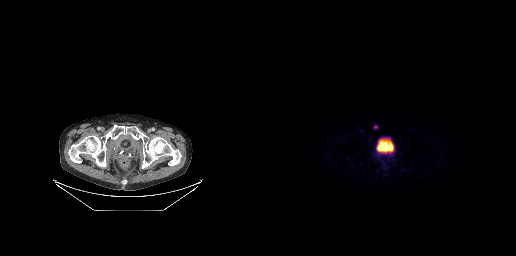
Paired axial CT (left) and PSMA PET (right), [68Ga]Ga-PSMA-11 tracer. Acquired on GE Discovery 690. PET matrix 256×256, 2.7 mm in-plane voxel size. Coordinates are pixels of the whole 516×256 image, on the PET (right) panel. Small PSMA-avid focus (2 to 4 PET voxels across) near (center x, center y): (375, 126).